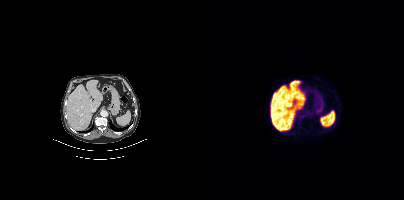
{"modality":"PSMA PET/CT","view":"axial","tracer":"[18F]PSMA-1007","image_size":[404,200],"boxes_on":"pet_panel","coord_format":"x0,y0,x1,y1","psma_avid_lesions":false}